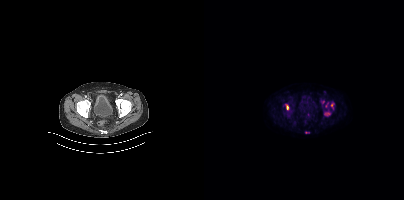
Technique: Two-panel axial: CT | PSMA PET, 18F tracer. acquired on Siemens Biograph mCT Flow 20. slice 84 of 413.
Findings: Coordinates are pixels of the whole 404×200 image, on the PET (right) panel. (showing 4 of 6 foci) PSMA-avid tumor lesion bounding boxes (x1, y1, x2, y2): x1=286 y1=105 x2=288 y2=109; x1=325 y1=113 x2=329 y2=115; x1=305 y1=132 x2=309 y2=133. Small PSMA-avid focus (2 to 4 PET voxels across) near (center x, center y): (332, 105).